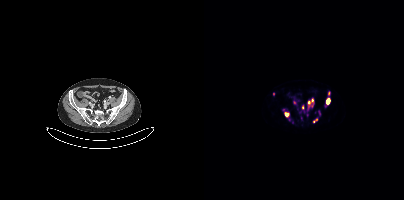
Coordinates are pixels of the whole 404×200 image, on the PET (right) panel. PSMA-avid tumor lesion bounding boxes:
| # | x0 | y0 | x1 | y1 |
|---|---|---|---|---|
| 1 | 307 | 101 | 312 | 111 |
| 2 | 326 | 99 | 329 | 104 |
| 3 | 285 | 113 | 289 | 117 |
| 4 | 313 | 119 | 317 | 122 |
Small PSMA-avid foci (2 to 4 PET voxels across) near (center x, center y): (319, 112); (273, 94); (328, 93); (312, 100); (302, 107); (294, 102).
Left: CT. Right: PSMA PET, same axial level, 68Ga-PSMA tracer. Acquired on Siemens Biograph mCT Flow 20.